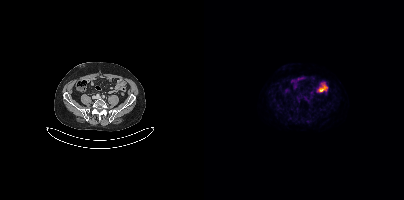
Left: CT. Right: PSMA PET, same axial level, [18F]PSMA-1007 tracer. Slice 152 of 433. PET matrix 200×200, 4.1 mm in-plane voxel size. No PSMA-avid tumor lesions on this slice.